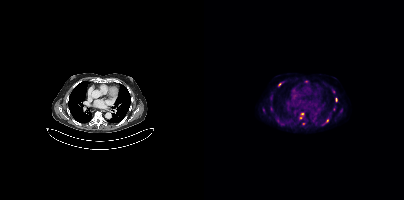
Findings: Coordinates are pixels of the whole 404×200 image, on the PET (right) panel. (showing 7 of 10 foci) PSMA-avid tumor lesion bounding box (x0, y0)-(x1, y1): (299, 113)-(304, 119). Small PSMA-avid foci (2 to 4 PET voxels across) near (center x, center y): (336, 99) / (327, 120) / (303, 123) / (279, 84) / (306, 81) / (263, 109).
- Left: CT. Right: PSMA PET, same axial level, 18F-PSMA tracer
- PET matrix 200×200, 4.1 mm in-plane voxel size